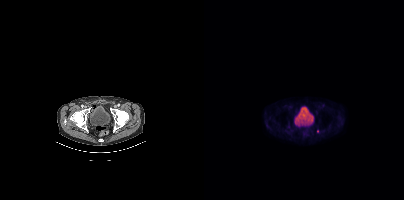
{"modality":"PSMA PET/CT","view":"axial","tracer":"[18F]PSMA-1007","image_size":[404,200],"boxes_on":"pet_panel","coord_format":"x0,y0,x1,y1","lesion_bboxes":[],"small_foci_centers":[[317,131]]}